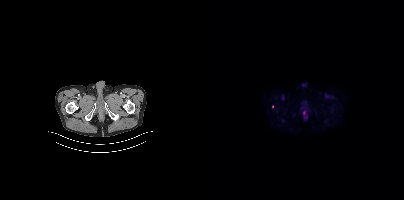
Findings: Coordinates are pixels of the whole 404×200 image, on the PET (right) panel. Small PSMA-avid focus (2 to 4 PET voxels across) near (center x, center y): (303, 112).
Technique: Paired axial CT (left) and PSMA PET (right), [18F]PSMA-1007 tracer. PET matrix 200×200, 4.1 mm in-plane voxel size.